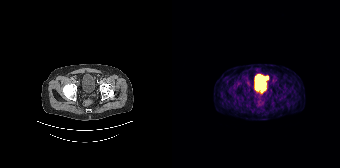
{"modality":"PSMA PET/CT","view":"axial","tracer":"68Ga-PSMA","image_size":[340,168],"boxes_on":"pet_panel","coord_format":"x0,y0,x1,y1","lesion_bboxes":[],"small_foci_centers":[[266,77]]}